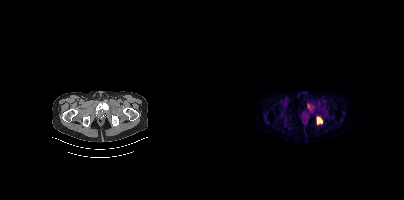
Findings: Coordinates are pixels of the whole 404×200 image, on the PET (right) panel. PSMA-avid tumor lesion bounding boxes (x1, y1, x2, y2): x1=316 y1=116 x2=322 y2=124; x1=307 y1=104 x2=310 y2=108.
Technique: Two-panel axial: CT | PSMA PET, 68Ga-PSMA tracer. slice 45 of 409. PET matrix 200×200, 4.1 mm in-plane voxel size.